- Paired axial CT (left) and PSMA PET (right), 18F tracer
- slice position z = -1066 mm
- PET matrix 168×168, 4.1 mm in-plane voxel size
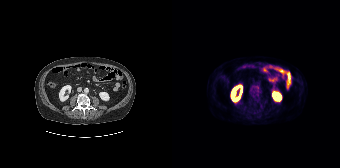
Findings: This slice has no annotated PSMA-avid lesion.